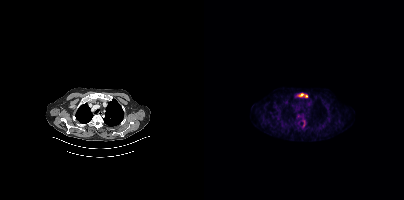
{"modality":"PSMA PET/CT","view":"axial","tracer":"18F","image_size":[404,200],"boxes_on":"pet_panel","coord_format":"x0,y0,x1,y1","lesion_bboxes":[[297,93,307,97],[303,120,305,126]]}